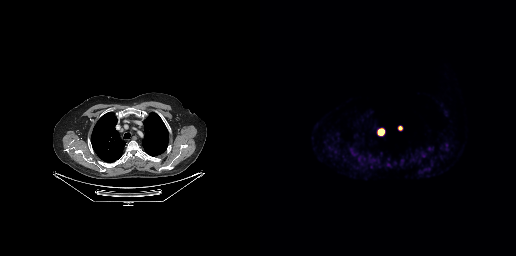
Findings: Coordinates are pixels of the whole 516×256 image, on the PET (right) panel. PSMA-avid tumor lesion bounding box (x0,y0,x1,y1): [378,129,384,135]. Small PSMA-avid focus (2 to 4 PET voxels across) near (center x, center y): (400, 127).
- Paired axial CT (left) and PSMA PET (right), [18F]PSMA-1007 tracer
- slice 210 of 263
- PET matrix 256×256, 2.7 mm in-plane voxel size